modality: PSMA PET/CT | tracer: [68Ga]Ga-PSMA-11 | view: axial
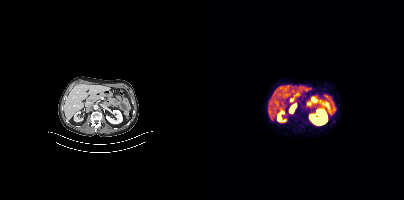
Coordinates are pixels of the whole 404×200 image, on the PET (right) panel. PSMA-avid tumor lesion bounding box (x0, y0)-(x1, y1): (290, 105)-(296, 112).